modality: PSMA PET/CT | tracer: [18F]PSMA-1007 | view: axial | PET matrix: 200×200
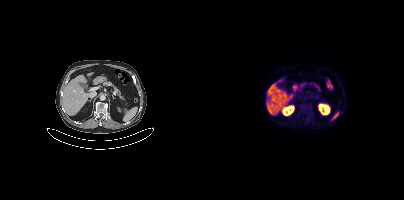
No PSMA-avid tumor lesions on this slice.